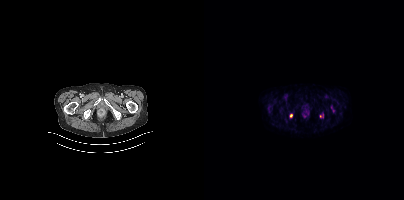
Two-panel axial: CT | PSMA PET, 18F-PSMA tracer. Slice 31 of 401. PET matrix 200×200, 4.1 mm in-plane voxel size. Coordinates are pixels of the whole 404×200 image, on the PET (right) panel. (showing 1 of 2 foci) Small PSMA-avid focus (2 to 4 PET voxels across) near (center x, center y): (291, 115).